Technique: Left: CT. Right: PSMA PET, same axial level, 68Ga-PSMA tracer. acquired on Siemens Biograph 64-4R TruePoint. PET matrix 168×168, 4.1 mm in-plane voxel size.
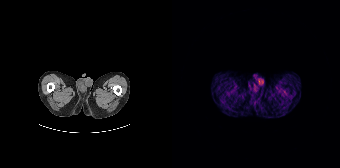
Findings: No tumor lesions annotated on this slice.